modality: PSMA PET/CT | tracer: 68Ga | view: axial
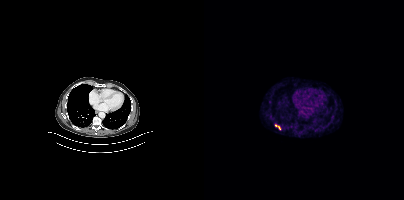
Coordinates are pixels of the whole 404×200 image, on the PET (right) panel. PSMA-avid tumor lesion bounding box (x1, y1, x2, y2): x1=275 y1=124 x2=280 y2=129.